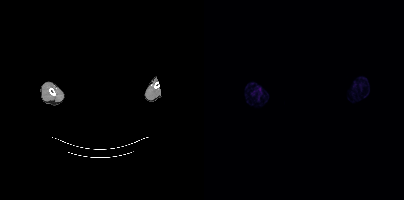
Findings: No tumor lesions annotated on this slice.
Technique: Two-panel axial: CT | PSMA PET, 18F-PSMA tracer. acquired on Siemens Biograph mCT Flow 20. slice position z = 198 mm.
Note: Face de-identified by blanking a block of the head.